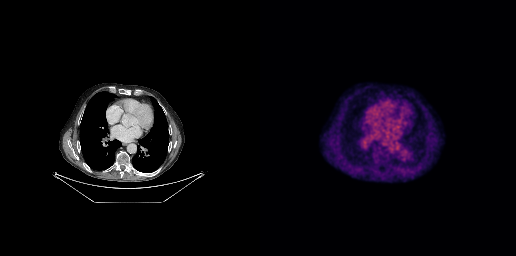
Left: CT. Right: PSMA PET, same axial level, 18F-PSMA tracer. Slice 174 of 263. Negative for PSMA-avid disease on this slice.